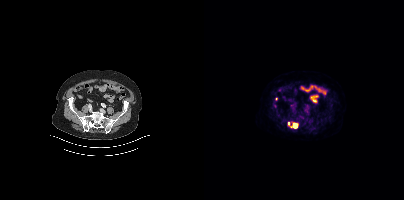
Coordinates are pixels of the whole 404×200 image, on the PET (right) panel. (showing 1 of 2 foci) PSMA-avid tumor lesion bounding box (x0,y0,x1,y1): [288,122,298,128].